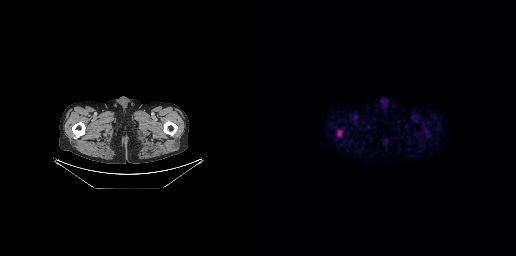
Coordinates are pixels of the whole 516×256 image, on the PET (right) panel. PSMA-avid tumor lesion bounding box (x1, y1, x2, y2): x1=337 y1=130 x2=342 y2=136.